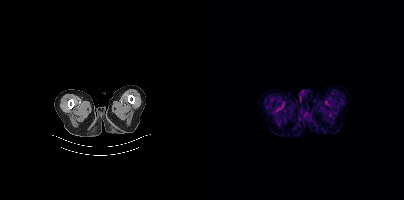
Findings: Negative for PSMA-avid disease on this slice.
Technique: Paired axial CT (left) and PSMA PET (right), 18F tracer. PET matrix 200×200, 4.1 mm in-plane voxel size.